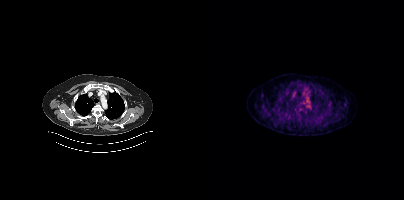
- Left: CT. Right: PSMA PET, same axial level, [18F]PSMA-1007 tracer
- slice position z = -976 mm
Findings: This slice has no annotated PSMA-avid lesion.